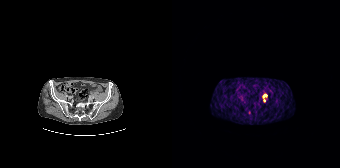
Paired axial CT (left) and PSMA PET (right), 68Ga-PSMA tracer. Slice 57 of 195. Coordinates are pixels of the whole 340×168 image, on the PET (right) panel. (showing 1 of 3 foci) Small PSMA-avid focus (2 to 4 PET voxels across) near (center x, center y): (264, 95).